- Left: CT. Right: PSMA PET, same axial level, 18F-PSMA tracer
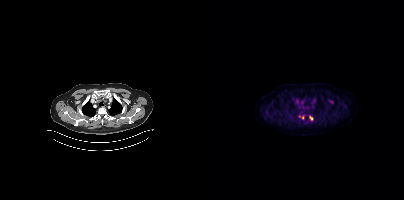
Findings: Coordinates are pixels of the whole 404×200 image, on the PET (right) panel. PSMA-avid tumor lesion bounding boxes (x0,y0,x1,y1): [298,115,304,119]; [309,117,313,120].